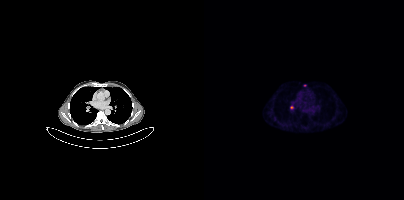
Findings: Coordinates are pixels of the whole 404×200 image, on the PET (right) panel. (showing 1 of 2 foci) Small PSMA-avid focus (2 to 4 PET voxels across) near (center x, center y): (291, 107).
- Left: CT. Right: PSMA PET, same axial level, 68Ga-PSMA tracer